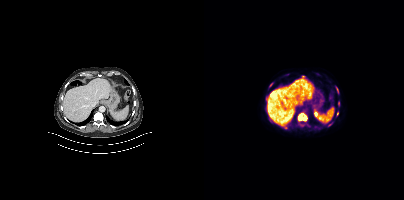
{"modality":"PSMA PET/CT","view":"axial","tracer":"18F","image_size":[404,200],"boxes_on":"pet_panel","coord_format":"x0,y0,x1,y1","partial":true,"lesion_bboxes":[[298,113,306,120]],"small_foci_centers":[[338,103],[329,124],[337,113],[337,92],[270,84]]}